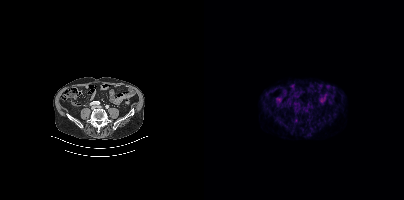
{"image_size":[404,200],"boxes_on":"pet_panel","coord_format":"x0,y0,x1,y1","psma_avid_lesions":false,"modality":"PSMA PET/CT","view":"axial","tracer":"18F"}